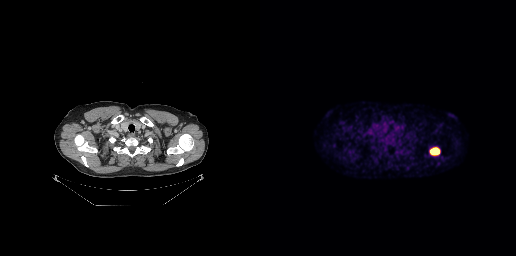
Findings: Coordinates are pixels of the whole 516×256 image, on the PET (right) panel. PSMA-avid tumor lesion bounding box (x0, y0)-(x1, y1): (430, 147)-(439, 155).
- Left: CT. Right: PSMA PET, same axial level, [18F]PSMA-1007 tracer